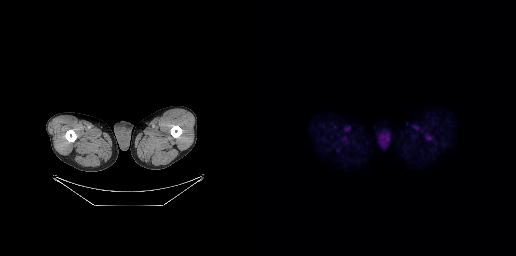
{"modality":"PSMA PET/CT","view":"axial","tracer":"18F-PSMA","image_size":[516,256],"boxes_on":"pet_panel","coord_format":"x0,y0,x1,y1","psma_avid_lesions":false}